modality: PSMA PET/CT | tracer: [18F]PSMA-1007 | view: axial
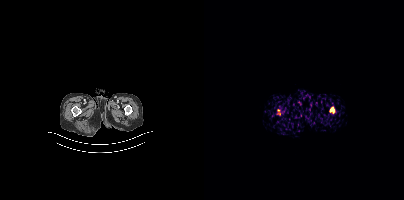
Coordinates are pixels of the whole 404×200 image, on the PET (right) panel. (showing 2 of 3 foci) PSMA-avid tumor lesion bounding boxes (x0, y0)-(x1, y1): (330, 107)-(335, 113) / (277, 109)-(280, 115).